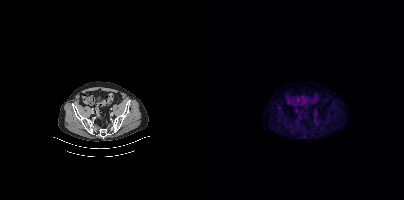
Findings: No tumor lesions annotated on this slice.
Technique: Two-panel axial: CT | PSMA PET, [18F]PSMA-1007 tracer. acquired on Siemens Biograph mCT Flow 20.